modality: PSMA PET/CT | tracer: [68Ga]Ga-PSMA-11 | view: axial | redaction: facial region redacted
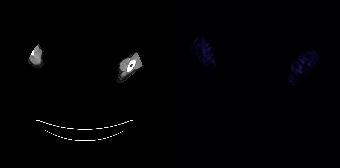
This slice has no annotated PSMA-avid lesion.